- Paired axial CT (left) and PSMA PET (right), [18F]PSMA-1007 tracer
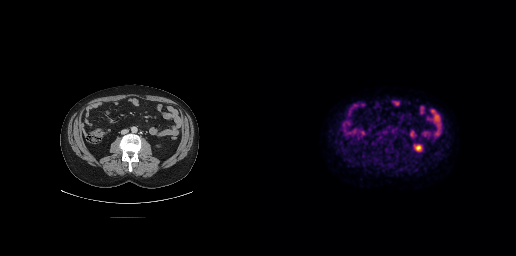
Findings: No PSMA-avid tumor lesions on this slice.